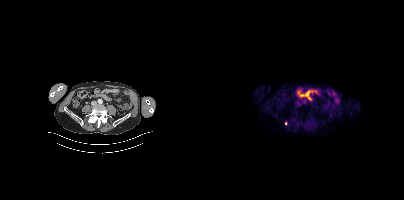
Technique: Two-panel axial: CT | PSMA PET, 18F tracer. slice position z = -816 mm. PET matrix 200×200, 4.1 mm in-plane voxel size.
Findings: Coordinates are pixels of the whole 404×200 image, on the PET (right) panel. Small PSMA-avid focus (2 to 4 PET voxels across) near (center x, center y): (286, 123).